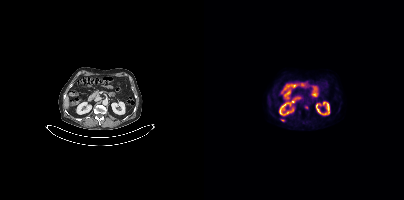
Coordinates are pixels of the whole 404×200 image, on the PET (right) panel. Small PSMA-avid focus (2 to 4 PET voxels across) near (center x, center y): (282, 120).